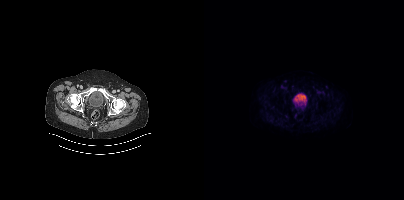
{"modality":"PSMA PET/CT","view":"axial","tracer":"[18F]PSMA-1007","image_size":[404,200],"boxes_on":"pet_panel","coord_format":"x0,y0,x1,y1","psma_avid_lesions":false}